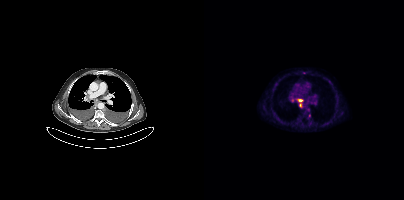
Coordinates are pixels of the whole 404×200 image, on the PET (right) panel. PSMA-avid tumor lesion bounding boxes (partial; 1 more focus not listed):
| # | x0 | y0 | x1 | y1 |
|---|---|---|---|---|
| 1 | 297 | 99 | 303 | 107 |
Small PSMA-avid focus (2 to 4 PET voxels across) near (center x, center y): (309, 115).
Left: CT. Right: PSMA PET, same axial level, 18F-PSMA tracer. Slice position z = -491 mm. PET matrix 200×200, 4.1 mm in-plane voxel size.